Technique: Two-panel axial: CT | PSMA PET, 18F tracer. acquired on Siemens Biograph mCT Flow 20. PET matrix 200×200, 4.1 mm in-plane voxel size.
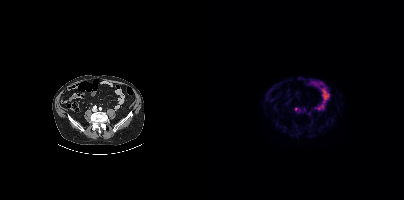
Findings: Coordinates are pixels of the whole 404×200 image, on the PET (right) panel. Small PSMA-avid focus (2 to 4 PET voxels across) near (center x, center y): (296, 109).